Left: CT. Right: PSMA PET, same axial level, 18F-PSMA tracer. PET matrix 200×200, 4.1 mm in-plane voxel size. The head region is masked for de-identification.
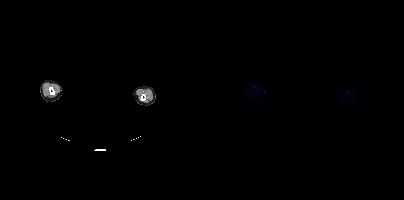
No tumor lesions annotated on this slice.